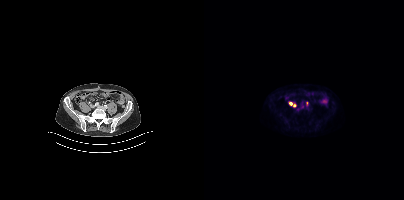
Two-panel axial: CT | PSMA PET, 18F tracer. Acquired on Siemens Biograph mCT Flow 20. Slice position z = -1482 mm. PET matrix 200×200, 4.1 mm in-plane voxel size. Coordinates are pixels of the whole 404×200 image, on the PET (right) panel. (showing 1 of 2 foci) PSMA-avid tumor lesion bounding box (x0, y0)-(x1, y1): (289, 102)-(296, 107).